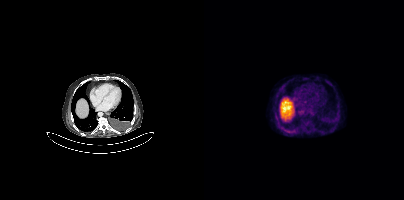
{"modality":"PSMA PET/CT","view":"axial","tracer":"18F-PSMA","image_size":[404,200],"boxes_on":"pet_panel","coord_format":"x0,y0,x1,y1","psma_avid_lesions":false}